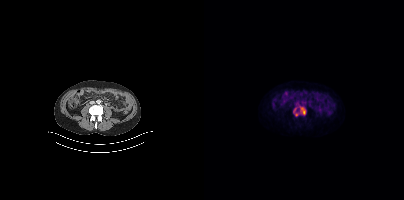
modality: PSMA PET/CT | tracer: 18F-PSMA | view: axial | PET matrix: 200×200
Coordinates are pixels of the whole 404×200 image, on the PET (right) panel. PSMA-avid tumor lesion bounding boxes (x0, y0)-(x1, y1): (300, 107)-(305, 114); (294, 108)-(296, 112). Small PSMA-avid focus (2 to 4 PET voxels across) near (center x, center y): (296, 114).